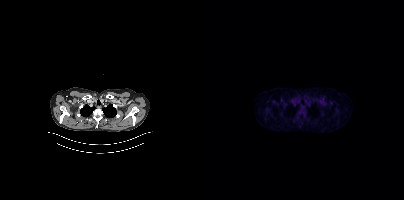
Two-panel axial: CT | PSMA PET, 18F-PSMA tracer. PET matrix 200×200, 4.1 mm in-plane voxel size. No PSMA-avid tumor lesions on this slice.